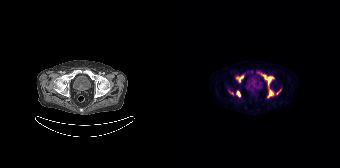
Paired axial CT (left) and PSMA PET (right), [18F]PSMA-1007 tracer. Acquired on Siemens Biograph 64-4R TruePoint.
Coordinates are pixels of the whole 340×168 image, on the PET (right) panel. PSMA-avid tumor lesion bounding boxes:
| # | x0 | y0 | x1 | y1 |
|---|---|---|---|---|
| 1 | 263 | 75 | 274 | 97 |
| 2 | 236 | 75 | 243 | 82 |
| 3 | 236 | 91 | 240 | 96 |
| 4 | 228 | 89 | 233 | 94 |
| 5 | 276 | 89 | 281 | 94 |